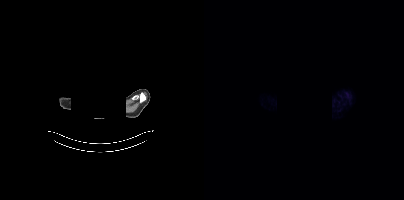
modality: PSMA PET/CT | tracer: [68Ga]Ga-PSMA-11 | view: axial | PET matrix: 200×200 | de-identification: head region blanked (face removed)
No PSMA-avid tumor lesions on this slice.